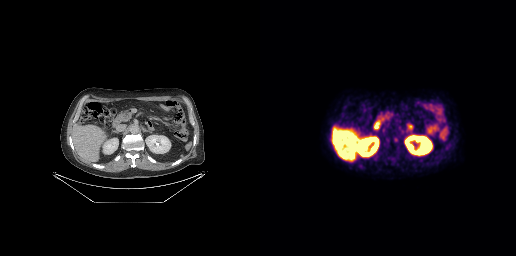
Only PSMA-avid lesion pieces thinner than 2 PET voxels on this slice (not listed).